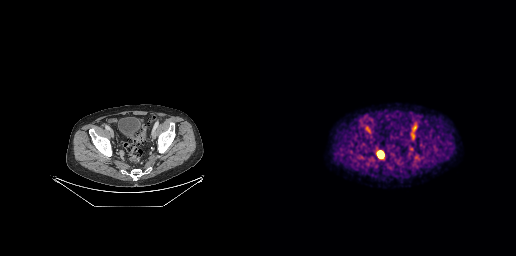
Technique: Paired axial CT (left) and PSMA PET (right), 18F tracer.
Findings: Coordinates are pixels of the whole 516×256 image, on the PET (right) panel. PSMA-avid tumor lesion bounding box (x0,y0,x1,y1): [377,151,384,158].